Two-panel axial: CT | PSMA PET, 68Ga tracer. Slice position z = -550 mm.
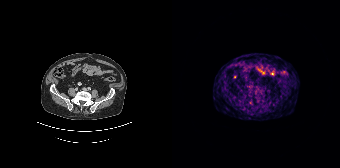
Negative for PSMA-avid disease on this slice.